- Two-panel axial: CT | PSMA PET, 18F-PSMA tracer
- acquired on Siemens Biograph mCT Flow 20
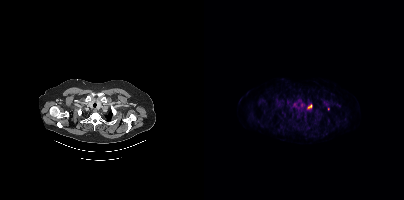
Findings: Coordinates are pixels of the whole 404×200 image, on the PET (right) panel. Small PSMA-avid foci (2 to 4 PET voxels across) near (center x, center y): (309, 106) / (328, 109).